modality: PSMA PET/CT | tracer: 68Ga | view: axial
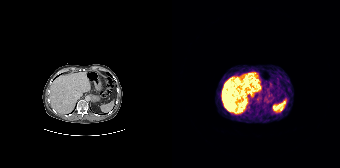
No PSMA-avid tumor lesions on this slice.